- facial anatomy redacted by setting a rectangular region of the head to black
- Paired axial CT (left) and PSMA PET (right), 18F tracer
- slice 258 of 263
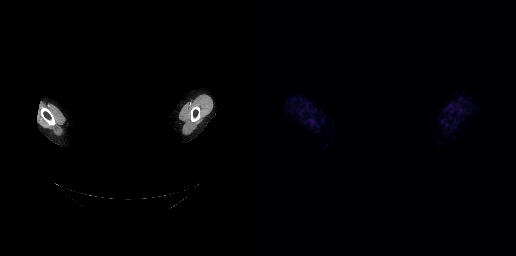
Findings: No tumor lesions annotated on this slice.